Technique: Paired axial CT (left) and PSMA PET (right), [18F]PSMA-1007 tracer. slice position z = -1542 mm. PET matrix 200×200, 4.1 mm in-plane voxel size.
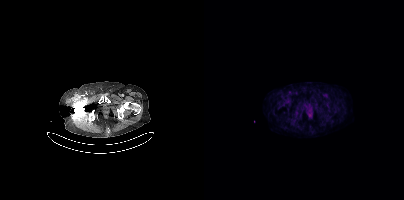
Findings: Coordinates are pixels of the whole 404×200 image, on the PET (right) panel. Small PSMA-avid focus (2 to 4 PET voxels across) near (center x, center y): (289, 92).